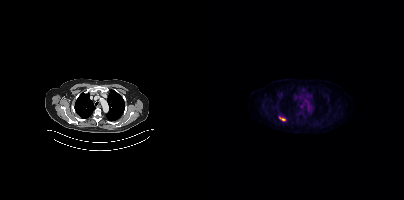
- Left: CT. Right: PSMA PET, same axial level, 18F tracer
- PET matrix 200×200, 4.1 mm in-plane voxel size
Findings: Coordinates are pixels of the whole 404×200 image, on the PET (right) panel. PSMA-avid tumor lesion bounding box (x1, y1, x2, y2): x1=279 y1=116 x2=285 y2=121.